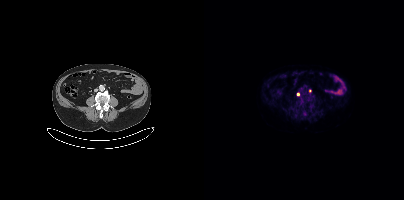
Coordinates are pixels of the whole 404×200 image, on the PET (right) panel. Small PSMA-avid foci (2 to 4 PET voxels across) near (center x, center y): (309, 90) | (297, 94).